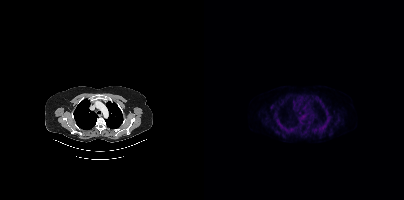
Left: CT. Right: PSMA PET, same axial level, 18F tracer. Acquired on Siemens Biograph mCT Flow 20. Coordinates are pixels of the whole 404×200 image, on the PET (right) panel. Small PSMA-avid focus (2 to 4 PET voxels across) near (center x, center y): (271, 107).